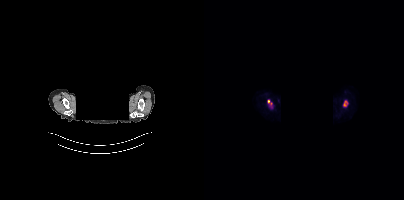
de-identification: head region blanked (face removed) | modality: PSMA PET/CT | tracer: [18F]PSMA-1007 | view: axial
Coordinates are pixels of the whole 404×200 image, on the PET (right) panel. PSMA-avid tumor lesion bounding boxes (x1, y1, x2, y2): x1=343 y1=100 x2=347 y2=106 | x1=267 y1=100 x2=272 y2=104.